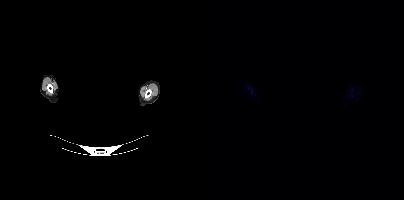
{"modality":"PSMA PET/CT","view":"axial","tracer":"[18F]PSMA-1007","image_size":[404,200],"boxes_on":"pet_panel","coord_format":"x0,y0,x1,y1","redaction":"facial region redacted","psma_avid_lesions":false}